modality: PSMA PET/CT | tracer: 18F | view: axial
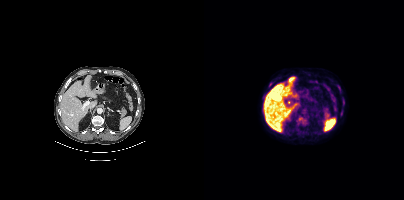
Coordinates are pixels of the whole 404×200 image, on the PET (right) panel. Small PSMA-avid focus (2 to 4 PET voxels across) near (center x, center y): (344, 106).